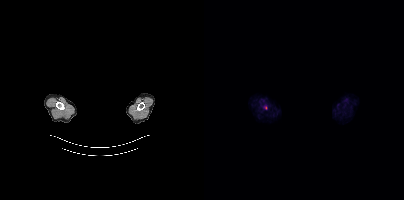
- Left: CT. Right: PSMA PET, same axial level, 18F-PSMA tracer
- acquired on Siemens Biograph mCT Flow 20
- slice position z = -348 mm
- an anonymization step blacked out a rectangle over the head in this scan
Findings: Coordinates are pixels of the whole 404×200 image, on the PET (right) panel. Small PSMA-avid focus (2 to 4 PET voxels across) near (center x, center y): (265, 107).